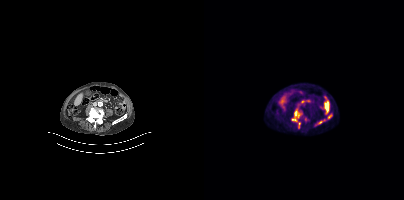
Technique: Paired axial CT (left) and PSMA PET (right), [18F]PSMA-1007 tracer.
Findings: Coordinates are pixels of the whole 404×200 image, on the PET (right) panel. PSMA-avid tumor lesion bounding box (x0, y0)-(x1, y1): (291, 109)-(301, 128). Small PSMA-avid focus (2 to 4 PET voxels across) near (center x, center y): (305, 119).